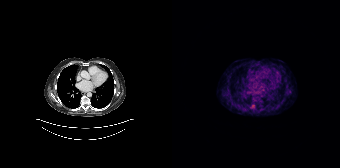
Coordinates are pixels of the whole 340×168 image, on the PET (right) panel. Small PSMA-avid focus (2 to 4 PET voxels across) near (center x, center y): (252, 105).